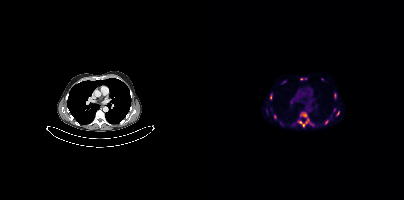
Technique: Paired axial CT (left) and PSMA PET (right), [18F]PSMA-1007 tracer. acquired on Siemens Biograph mCT Flow 20. PET matrix 200×200, 4.1 mm in-plane voxel size.
Findings: Coordinates are pixels of the whole 404×200 image, on the PET (right) panel. (showing 8 of 11 foci) PSMA-avid tumor lesion bounding boxes (x0,y0,x1,y1): [297,113,313,127] [270,94,272,99] [334,93,336,98] [336,111,339,115] [325,120,328,124]. Small PSMA-avid foci (2 to 4 PET voxels across) near (center x, center y): (275, 116) (334, 109) (301, 78).